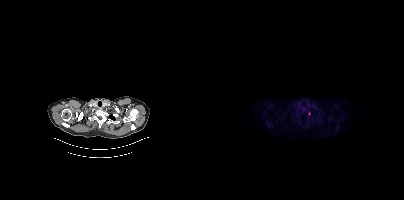
Technique: Two-panel axial: CT | PSMA PET, 18F-PSMA tracer. slice 354 of 427. PET matrix 200×200, 4.1 mm in-plane voxel size.
Findings: Only PSMA-avid lesion pieces thinner than 2 PET voxels on this slice (not listed).